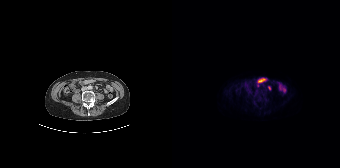
{"modality":"PSMA PET/CT","view":"axial","tracer":"18F-PSMA","image_size":[340,168],"boxes_on":"pet_panel","coord_format":"x0,y0,x1,y1","lesion_bboxes":[],"small_foci_centers":[[258,85]]}